Left: CT. Right: PSMA PET, same axial level, [18F]PSMA-1007 tracer. Acquired on Siemens Biograph mCT Flow 20. Slice 367 of 452. PET matrix 200×200, 4.1 mm in-plane voxel size.
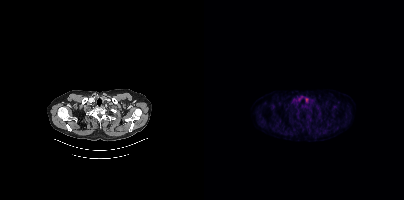
No PSMA-avid tumor lesions on this slice.